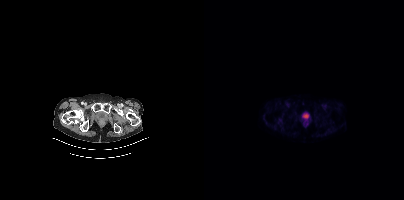
No tumor lesions annotated on this slice.